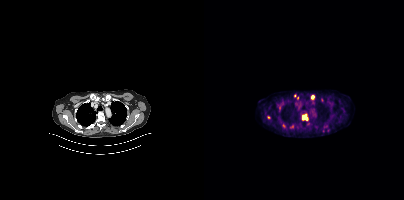
{"modality":"PSMA PET/CT","view":"axial","tracer":"18F-PSMA","image_size":[404,200],"boxes_on":"pet_panel","coord_format":"x0,y0,x1,y1","partial":true,"lesion_bboxes":[[302,114,308,120]],"small_foci_centers":[[312,96],[294,95],[283,125]]}